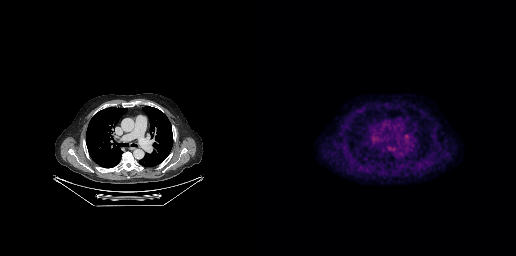
Technique: Left: CT. Right: PSMA PET, same axial level, 18F-PSMA tracer. slice position z = -195 mm.
Findings: Negative for PSMA-avid disease on this slice.